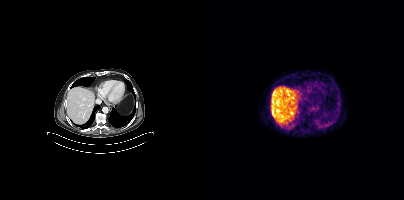
No PSMA-avid tumor lesions on this slice.